Technique: Two-panel axial: CT | PSMA PET, 18F-PSMA tracer. acquired on Siemens Biograph mCT Flow 20. slice position z = -810 mm.
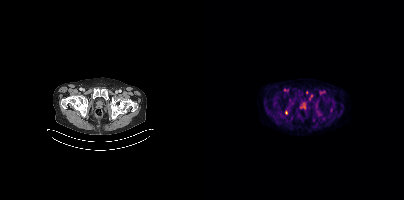
Findings: Only PSMA-avid lesion pieces thinner than 2 PET voxels on this slice (not listed).